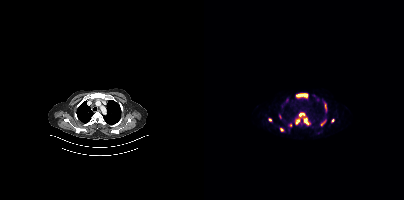
Coordinates are pixels of the whole 404×200 image, on the PET (right) panel. PSMA-avid tumor lesion bounding boxes (x0,y0,x1,y1): [297,93,307,97]; [303,118,310,125]; [295,118,299,122]; [324,103,326,110]; [321,120,326,125]; [299,113,304,116]; [279,114,281,118]. Small PSMA-avid foci (2 to 4 PET voxels across) near (center x, center y): (281, 129); (270, 119); (290, 125); (332, 120).